modality: PSMA PET/CT | tracer: [18F]PSMA-1007 | view: axial | PET matrix: 200×200
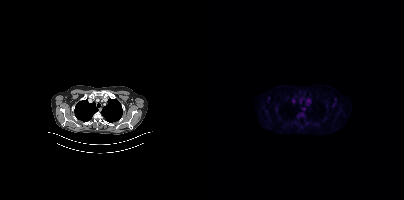
No tumor lesions annotated on this slice.